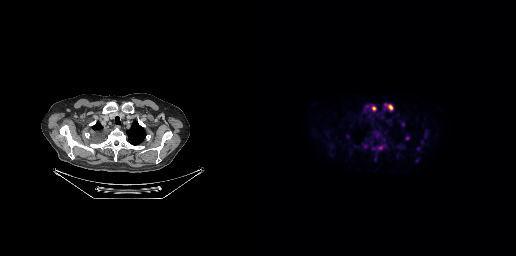
Coordinates are pixels of the whole 516×256 image, on the PET (right) panel. PSMA-avid tumor lesion bounding boxes (partial; 1 more focus not listed):
| # | x0 | y0 | x1 | y1 |
|---|---|---|---|---|
| 1 | 383 | 104 | 393 | 111 |
| 2 | 372 | 106 | 376 | 110 |
Small PSMA-avid foci (2 to 4 PET voxels across) near (center x, center y): (403, 124); (418, 148); (407, 138); (380, 147).
Paired axial CT (left) and PSMA PET (right), 18F-PSMA tracer. Slice 244 of 299. PET matrix 256×256, 2.7 mm in-plane voxel size.